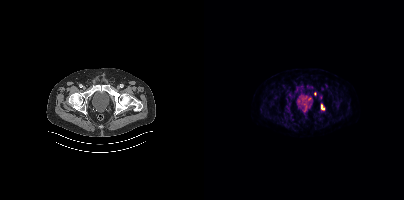
Coordinates are pixels of the whole 404×200 image, on the PET (right) panel. (showing 2 of 3 foci) PSMA-avid tumor lesion bounding box (x0,y0,x1,y1): [321,104,324,110]. Small PSMA-avid focus (2 to 4 PET voxels across) near (center x, center y): (314, 93).